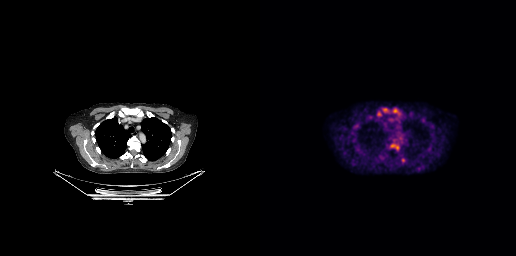
{"modality":"PSMA PET/CT","view":"axial","tracer":"18F","image_size":[516,256],"boxes_on":"pet_panel","coord_format":"x0,y0,x1,y1","partial":true,"lesion_bboxes":[],"small_foci_centers":[[395,110],[392,145],[397,147],[385,109]]}